Technique: Two-panel axial: CT | PSMA PET, 18F tracer. acquired on Siemens Biograph mCT Flow 20. PET matrix 200×200, 4.1 mm in-plane voxel size.
Note: The head region is masked for de-identification.
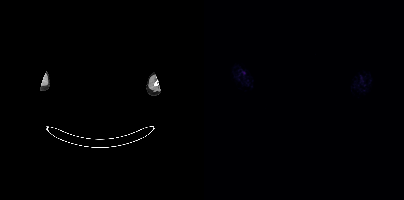
Findings: Negative for PSMA-avid disease on this slice.